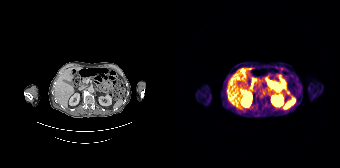
{"modality":"PSMA PET/CT","view":"axial","tracer":"[68Ga]Ga-PSMA-11","image_size":[340,168],"boxes_on":"pet_panel","coord_format":"x0,y0,x1,y1","psma_avid_lesions":false}